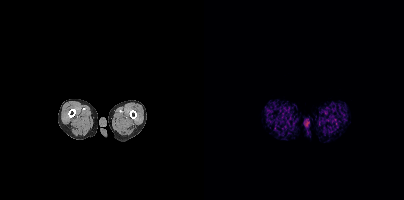
Negative for PSMA-avid disease on this slice.